modality: PSMA PET/CT | tracer: 18F-PSMA | view: axial | PET matrix: 200×200
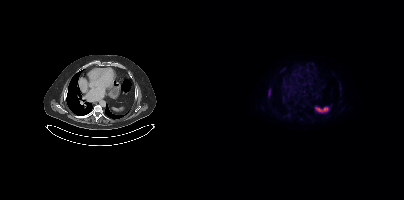
Coordinates are pixels of the whole 404×200 image, on the PET (right) panel. PSMA-avid tumor lesion bounding box (x0, y0)-(x1, y1): (268, 89)-(270, 96).